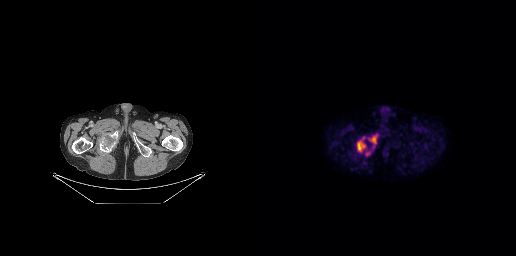
modality: PSMA PET/CT | tracer: 18F | view: axial | PET matrix: 256×256
Coordinates are pixels of the whole 516×256 image, on the PET (right) panel. PSMA-avid tumor lesion bounding boxes (x0, y0)-(x1, y1): (357, 137)-(365, 152) / (368, 134)-(377, 147). Small PSMA-avid focus (2 to 4 PET voxels across) near (center x, center y): (367, 153).